modality: PSMA PET/CT | tracer: 18F-PSMA | view: axial
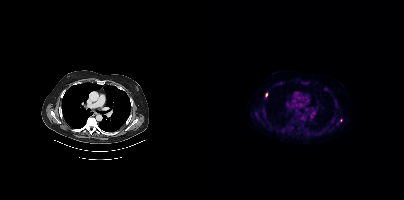
Coordinates are pixels of the whole 404×200 image, on the PET (right) panel. (showing 3 of 5 foci) PSMA-avid tumor lesion bounding box (x0,y0,x1,y1): [265,93,267,97]. Small PSMA-avid foci (2 to 4 PET voxels across) near (center x, center y): (264, 115) (341, 120).